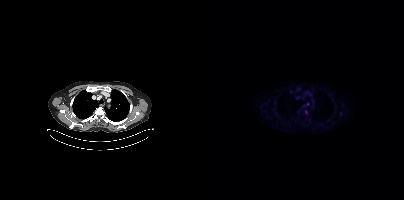
Findings: Coordinates are pixels of the whole 404×200 image, on the PET (right) panel. (showing 3 of 5 foci) Small PSMA-avid foci (2 to 4 PET voxels across) near (center x, center y): (306, 112) | (291, 91) | (307, 103).
Technique: Paired axial CT (left) and PSMA PET (right), 18F tracer.